- Two-panel axial: CT | PSMA PET, [68Ga]Ga-PSMA-11 tracer
- acquired on Siemens Biograph 64-4R TruePoint
- PET matrix 168×168, 4.1 mm in-plane voxel size
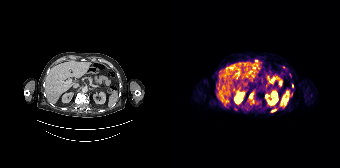
Findings: Coordinates are pixels of the whole 340×168 image, on the PET (right) panel. PSMA-avid tumor lesion bounding boxes (x0,y0,x1,y1): [249,94,252,99]; [271,110,275,111]. Small PSMA-avid foci (2 to 4 PET voxels across) near (center x, center y): (256, 61); (292, 85); (252, 101).